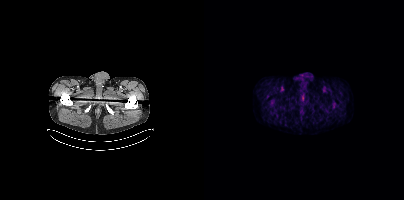
modality: PSMA PET/CT | tracer: [18F]PSMA-1007 | view: axial | PET matrix: 200×200
No PSMA-avid tumor lesions on this slice.